Technique: Paired axial CT (left) and PSMA PET (right), 18F tracer.
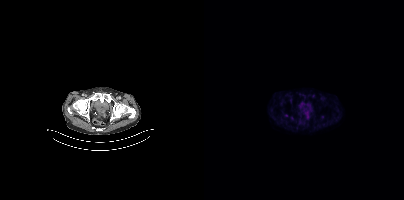
Findings: This slice has no annotated PSMA-avid lesion.